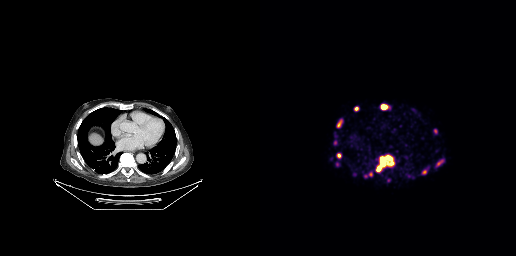
Coordinates are pixels of the whole 516×256 image, on the PET (right) panel. (showing 12 of 13 foci) PSMA-avid tumor lesion bounding boxes (x0,y0,x1,y1): [386,156,394,163]; [436,159,443,165]; [380,157,384,165]; [337,153,341,158]; [382,105,386,108]; [337,121,341,127]; [369,172,372,176]; [354,107,358,110]; [434,129,437,133]. Small PSMA-avid foci (2 to 4 PET voxels across) near (center x, center y): (424, 172); (337, 164); (378, 168).